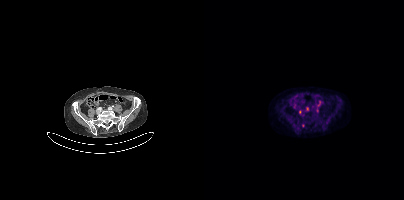
Two-panel axial: CT | PSMA PET, [18F]PSMA-1007 tracer. Slice 129 of 425. PET matrix 200×200, 4.1 mm in-plane voxel size. Coordinates are pixels of the whole 404×200 image, on the PET (right) panel. (showing 3 of 4 foci) Small PSMA-avid foci (2 to 4 PET voxels across) near (center x, center y): (307, 108) | (300, 111) | (303, 125).